Privacy masking over the head, with the pixels inside a rectangle set to black. Paired axial CT (left) and PSMA PET (right), [18F]PSMA-1007 tracer. Acquired on Siemens Biograph mCT Flow 20.
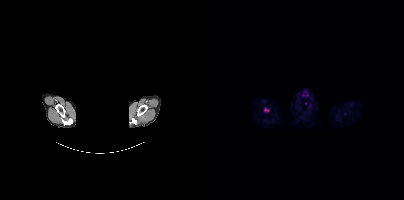
Coordinates are pixels of the whole 404×200 image, on the PET (right) panel. PSMA-avid tumor lesion bounding box (x0,y0,x1,y1): [264,108,268,111].